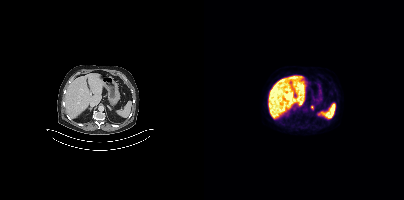
{"image_size":[404,200],"boxes_on":"pet_panel","coord_format":"x0,y0,x1,y1","lesion_bboxes":[],"small_foci_centers":[[312,107]],"modality":"PSMA PET/CT","view":"axial","tracer":"18F"}